Two-panel axial: CT | PSMA PET, 68Ga tracer. Slice 113 of 165. PET matrix 168×168, 4.1 mm in-plane voxel size.
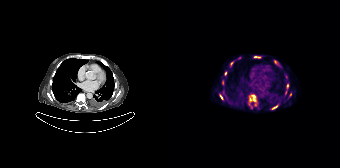
Coordinates are pixels of the whole 340×168 image, on the PET (right) panel. (showing 10 of 12 foci) PSMA-avid tumor lesion bounding boxes (x1, y1, x2, y2): x1=249 y1=94 x2=256 y2=105; x1=274 y1=60 x2=279 y2=65; x1=219 y1=94 x2=223 y2=99; x1=272 y1=105 x2=277 y2=109; x1=254 y1=56 x2=260 y2=57; x1=287 y1=84 x2=288 y2=88. Small PSMA-avid foci (2 to 4 PET voxels across) near (center x, center y): (225, 73); (232, 63); (222, 82); (290, 94).